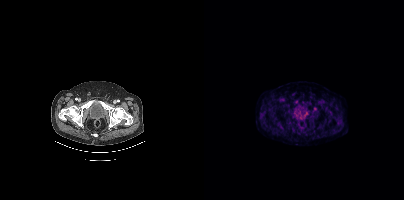
Technique: Paired axial CT (left) and PSMA PET (right), [18F]PSMA-1007 tracer. slice position z = -438 mm.
Findings: Coordinates are pixels of the whole 404×200 image, on the PET (right) panel. Small PSMA-avid focus (2 to 4 PET voxels across) near (center x, center y): (296, 101).